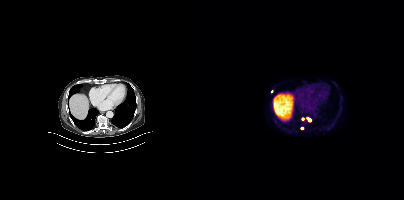
Technique: Left: CT. Right: PSMA PET, same axial level, [18F]PSMA-1007 tracer.
Findings: Coordinates are pixels of the whole 404×200 image, on the PET (right) panel. (showing 3 of 5 foci) Small PSMA-avid foci (2 to 4 PET voxels across) near (center x, center y): (309, 120); (302, 118); (271, 91).